Left: CT. Right: PSMA PET, same axial level, 18F tracer. Acquired on Siemens Biograph mCT Flow 20.
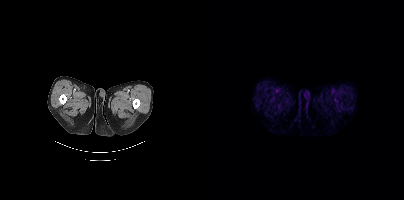
No tumor lesions annotated on this slice.